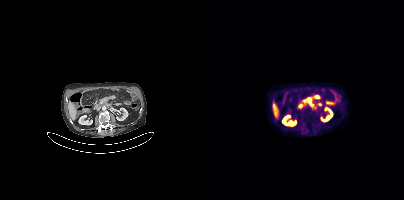
Two-panel axial: CT | PSMA PET, 18F tracer. Acquired on Siemens Biograph mCT Flow 20. Slice position z = -1304 mm. Coordinates are pixels of the whole 404×200 image, on the PET (right) panel. PSMA-avid tumor lesion bounding box (x0, y0)-(x1, y1): (303, 95)-(320, 104).